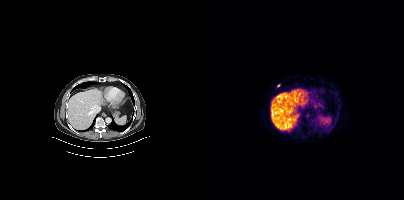
{"modality":"PSMA PET/CT","view":"axial","tracer":"68Ga","image_size":[404,200],"boxes_on":"pet_panel","coord_format":"x0,y0,x1,y1","lesion_bboxes":[],"small_foci_centers":[[278,85]]}